modality: PSMA PET/CT | tracer: 18F-PSMA | view: axial | PET matrix: 200×200
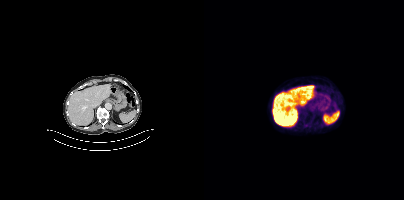
This slice has no annotated PSMA-avid lesion.